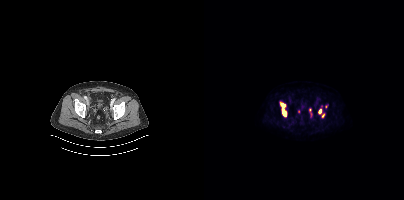
modality: PSMA PET/CT | tracer: [18F]PSMA-1007 | view: axial
Coordinates are pixels of the whole 404×200 image, on the PET (right) panel. (showing 4 of 6 foci) PSMA-avid tumor lesion bounding boxes (x1, y1, x2, y2): x1=280 y1=102 x2=286 y2=116 | x1=318 y1=109 x2=321 y2=113. Small PSMA-avid foci (2 to 4 PET voxels across) near (center x, center y): (323, 115) | (309, 110).